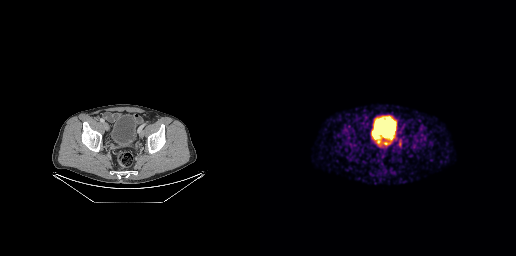
{"modality":"PSMA PET/CT","view":"axial","tracer":"[18F]PSMA-1007","image_size":[516,256],"boxes_on":"pet_panel","coord_format":"x0,y0,x1,y1","partial":true,"lesion_bboxes":[[398,139,401,146]]}